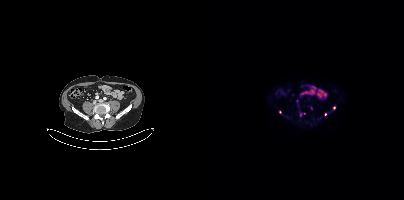
modality: PSMA PET/CT | tracer: 18F-PSMA | view: axial | PET matrix: 200×200
Coordinates are pixels of the whole 404×200 image, on the PET (right) panel. (showing 2 of 7 foci) Small PSMA-avid foci (2 to 4 PET voxels across) near (center x, center y): (334, 108), (325, 114).